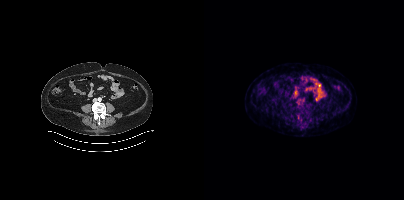
Two-panel axial: CT | PSMA PET, 18F tracer. Slice 154 of 429. PET matrix 200×200, 4.1 mm in-plane voxel size. Negative for PSMA-avid disease on this slice.